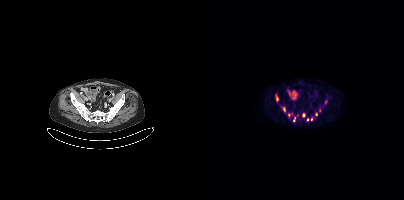
{"modality":"PSMA PET/CT","view":"axial","tracer":"18F-PSMA","image_size":[404,200],"boxes_on":"pet_panel","coord_format":"x0,y0,x1,y1","partial":true,"lesion_bboxes":[[276,95,278,100],[293,117,295,121],[288,114,290,118]],"small_foci_centers":[[284,109],[303,115],[311,119],[316,114],[325,102],[307,119]]}